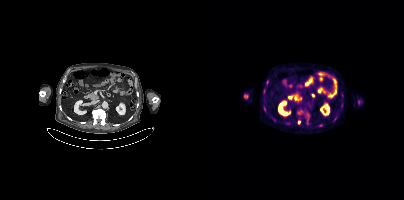
Technique: Two-panel axial: CT | PSMA PET, [18F]PSMA-1007 tracer.
Findings: Coordinates are pixels of the whole 404×200 image, on the PET (right) panel. Small PSMA-avid foci (2 to 4 PET voxels across) near (center x, center y): (299, 122) | (320, 125) | (264, 108) | (264, 91).